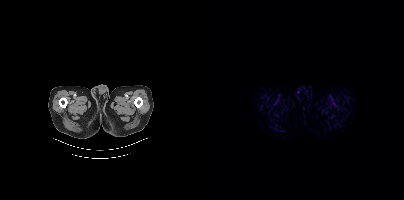
{"modality":"PSMA PET/CT","view":"axial","tracer":"18F-PSMA","image_size":[404,200],"boxes_on":"pet_panel","coord_format":"x0,y0,x1,y1","psma_avid_lesions":false}